- Paired axial CT (left) and PSMA PET (right), [18F]PSMA-1007 tracer
- PET matrix 200×200, 4.1 mm in-plane voxel size
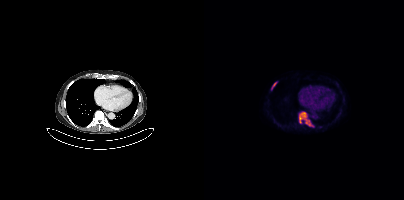
Findings: Coordinates are pixels of the whole 404×200 image, on the PET (right) panel. PSMA-avid tumor lesion bounding boxes (x0, y0)-(x1, y1): (299, 112)-(312, 126) / (272, 82)-(276, 88).